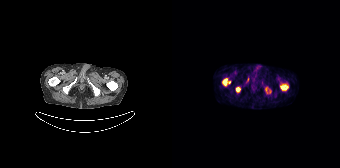
Paired axial CT (left) and PSMA PET (right), [68Ga]Ga-PSMA-11 tracer.
Coordinates are pixels of the whole 340×168 image, on the PET (right) panel. PSMA-avid tumor lesion bounding boxes (partial; 1 more focus not listed):
| # | x0 | y0 | x1 | y1 |
|---|---|---|---|---|
| 1 | 222 | 78 | 230 | 86 |
| 2 | 280 | 84 | 288 | 90 |
| 3 | 236 | 87 | 240 | 92 |
| 4 | 265 | 87 | 269 | 91 |
| 5 | 246 | 78 | 249 | 82 |